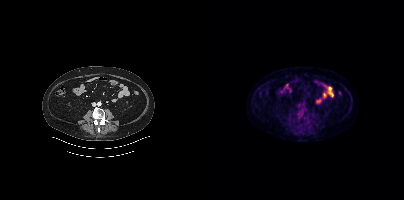
Findings: No PSMA-avid tumor lesions on this slice.
- Left: CT. Right: PSMA PET, same axial level, [18F]PSMA-1007 tracer
- acquired on Siemens Biograph mCT Flow 20